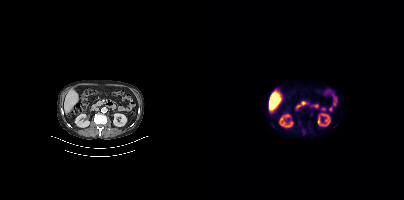
Technique: Left: CT. Right: PSMA PET, same axial level, 18F-PSMA tracer. slice position z = -612 mm. PET matrix 200×200, 4.1 mm in-plane voxel size.
Findings: This slice has no annotated PSMA-avid lesion.